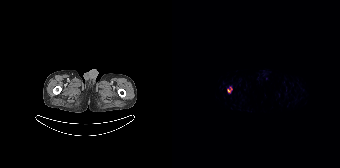
Paired axial CT (left) and PSMA PET (right), [18F]PSMA-1007 tracer. Coordinates are pixels of the whole 340×168 image, on the PET (right) panel. PSMA-avid tumor lesion bounding box (x0,y0,x1,y1): [227,86,232,93].